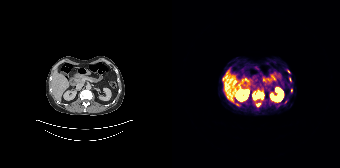
Technique: Two-panel axial: CT | PSMA PET, [68Ga]Ga-PSMA-11 tracer.
Findings: Coordinates are pixels of the whole 340×168 image, on the PET (right) panel. (showing 7 of 9 foci) PSMA-avid tumor lesion bounding boxes (x0,y0,x1,y1): [252,90,264,100], [236,103,240,106]. Small PSMA-avid foci (2 to 4 PET voxels across) near (center x, center y): (258, 104), (291, 90), (289, 79), (285, 101), (288, 71).